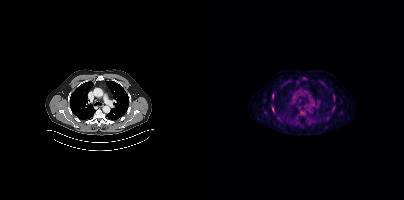
- Two-panel axial: CT | PSMA PET, [18F]PSMA-1007 tracer
Findings: Coordinates are pixels of the whole 404×200 image, on the PET (right) panel. (showing 5 of 6 foci) PSMA-avid tumor lesion bounding boxes (x0,y0,x1,y1): [301,112,305,115] [272,107,274,111]. Small PSMA-avid foci (2 to 4 PET voxels across) near (center x, center y): (333, 107) (272, 95) (333, 94).